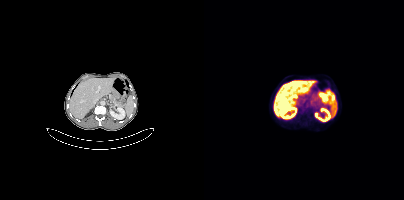
modality: PSMA PET/CT | tracer: [18F]PSMA-1007 | view: axial
Coordinates are pixels of the whole 404×200 image, on the PET (right) panel. PSMA-avid tumor lesion bounding box (x1, y1, x2, y2): x1=300 y1=107 x2=306 y2=112.